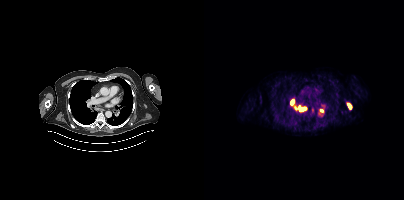
{"modality":"PSMA PET/CT","view":"axial","tracer":"68Ga","image_size":[404,200],"boxes_on":"pet_panel","coord_format":"x0,y0,x1,y1","partial":true,"lesion_bboxes":[[291,100,296,109],[299,107,306,110],[347,103,351,108]]}